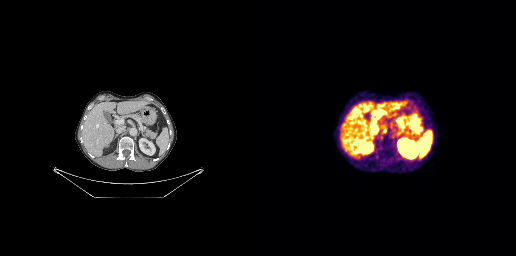
{"modality":"PSMA PET/CT","view":"axial","tracer":"68Ga","image_size":[516,256],"boxes_on":"pet_panel","coord_format":"x0,y0,x1,y1","lesion_bboxes":[[379,126,386,133]]}